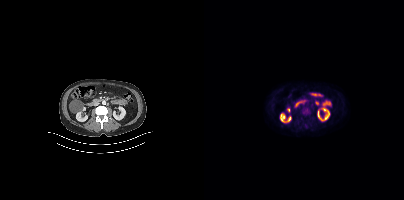
{"modality":"PSMA PET/CT","view":"axial","tracer":"18F-PSMA","image_size":[404,200],"boxes_on":"pet_panel","coord_format":"x0,y0,x1,y1","psma_avid_lesions":false}